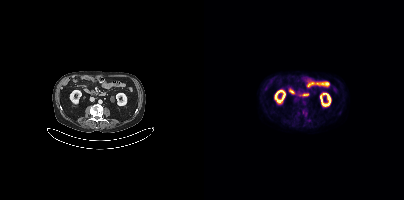
No PSMA-avid tumor lesions on this slice.